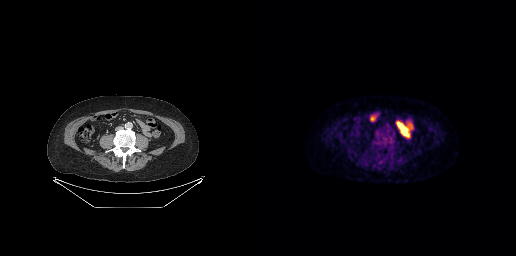
This slice has no annotated PSMA-avid lesion. Paired axial CT (left) and PSMA PET (right), [18F]PSMA-1007 tracer. Acquired on GE Discovery 690. PET matrix 256×256, 2.7 mm in-plane voxel size.